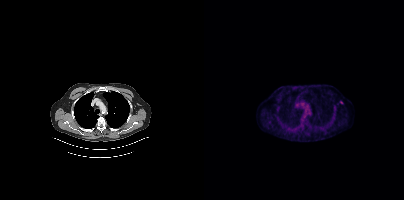
Coordinates are pixels of the whole 404×200 image, on the PET (right) panel. Small PSMA-avid focus (2 to 4 PET voxels across) near (center x, center y): (341, 102).
modality: PSMA PET/CT | tracer: [18F]PSMA-1007 | view: axial | PET matrix: 200×200